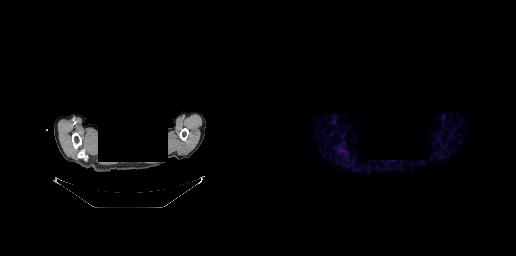
This slice has no annotated PSMA-avid lesion.
modality: PSMA PET/CT | tracer: 68Ga | view: axial | redaction: face masked with black rectangle